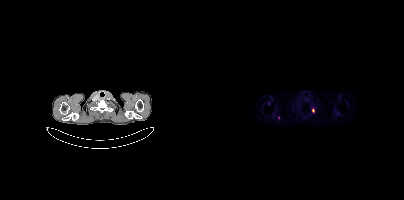
Coordinates are pixels of the whole 404×200 image, on the PET (right) panel. Small PSMA-avid foci (2 to 4 PET voxels across) near (center x, center y): (313, 110) | (278, 118). Paired axial CT (left) and PSMA PET (right), [68Ga]Ga-PSMA-11 tracer. PET matrix 200×200, 4.1 mm in-plane voxel size.